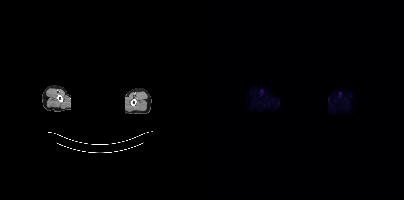
{"modality":"PSMA PET/CT","view":"axial","tracer":"18F-PSMA","image_size":[404,200],"boxes_on":"pet_panel","coord_format":"x0,y0,x1,y1","deidentification":"facial region redacted","psma_avid_lesions":false}